Technique: Two-panel axial: CT | PSMA PET, 68Ga tracer. slice 7 of 165. PET matrix 168×168, 4.1 mm in-plane voxel size.
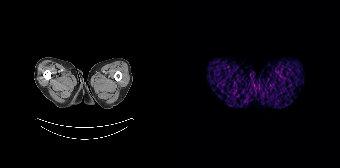
Findings: This slice has no annotated PSMA-avid lesion.